modality: PSMA PET/CT | tracer: 18F | view: axial
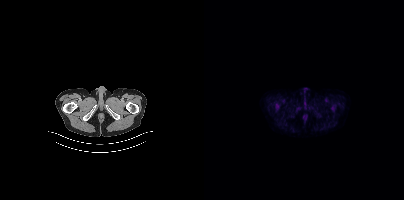
No PSMA-avid tumor lesions on this slice.